Two-panel axial: CT | PSMA PET, 18F tracer. Acquired on GE Discovery 690.
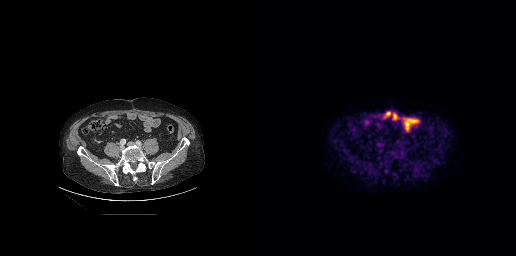
Coordinates are pixels of the whole 516×256 image, on the PET (right) panel. PSMA-avid tumor lesion bounding box (x0, y0)-(x1, y1): (377, 143)-(382, 146).